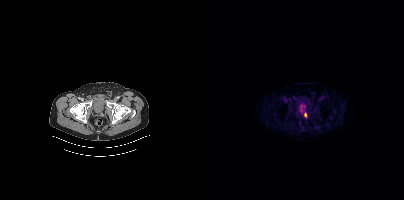
Two-panel axial: CT | PSMA PET, [18F]PSMA-1007 tracer. Coordinates are pixels of the whole 404×200 image, on the PET (right) panel. Small PSMA-avid focus (2 to 4 PET voxels across) near (center x, center y): (305, 114).